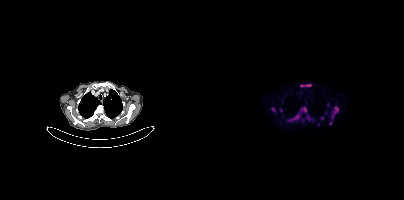
Paired axial CT (left) and PSMA PET (right), 18F tracer. PET matrix 200×200, 4.1 mm in-plane voxel size. Coordinates are pixels of the whole 404×200 image, on the PET (right) panel. (showing 8 of 12 foci) PSMA-avid tumor lesion bounding boxes (x0, y0)-(x1, y1): (332, 106)-(338, 118) / (287, 114)-(299, 121) / (300, 84)-(311, 86) / (300, 107)-(306, 112). Small PSMA-avid foci (2 to 4 PET voxels across) near (center x, center y): (273, 109) / (322, 118) / (330, 123) / (308, 118).